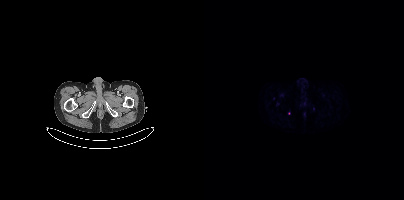
Only PSMA-avid lesion pieces thinner than 2 PET voxels on this slice (not listed). Paired axial CT (left) and PSMA PET (right), 68Ga-PSMA tracer. PET matrix 200×200, 4.1 mm in-plane voxel size.